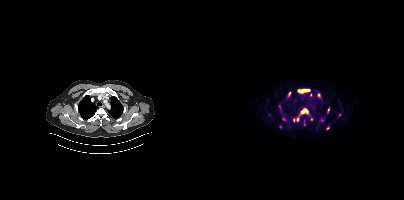
Technique: Left: CT. Right: PSMA PET, same axial level, 18F-PSMA tracer. slice position z = -966 mm. PET matrix 200×200, 4.1 mm in-plane voxel size.
Findings: Coordinates are pixels of the whole 404×200 image, on the PET (right) panel. (showing 10 of 13 foci) PSMA-avid tumor lesion bounding boxes (x0,y0,x1,y1): [298,89,309,92]; [301,109,307,113]; [304,120,305,125]; [328,108,329,112]. Small PSMA-avid foci (2 to 4 PET voxels across) near (center x, center y): (289, 94); (319, 95); (297, 119); (293, 120); (327, 128); (283, 118).